- Two-panel axial: CT | PSMA PET, 18F-PSMA tracer
- slice position z = -312 mm
- PET matrix 200×200, 4.1 mm in-plane voxel size
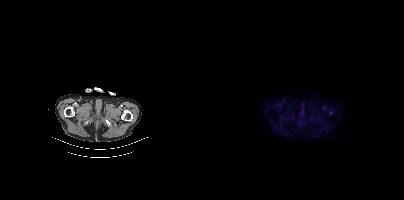
Findings: Only PSMA-avid lesion pieces thinner than 2 PET voxels on this slice (not listed).